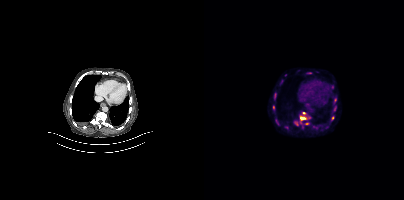
{"image_size":[404,200],"boxes_on":"pet_panel","coord_format":"x0,y0,x1,y1","partial":true,"lesion_bboxes":[[300,112,310,124],[294,121,298,125],[333,106,336,111],[331,116,334,120]],"small_foci_centers":[[306,123],[332,87],[273,107]],"modality":"PSMA PET/CT","view":"axial","tracer":"[18F]PSMA-1007"}